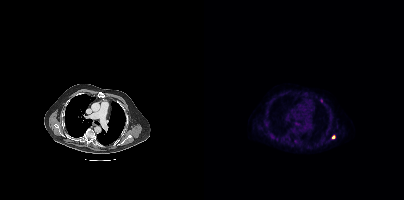
Coordinates are pixels of the whole 404×200 image, on the PET (right) panel. (showing 1 of 2 foci) Small PSMA-avid focus (2 to 4 PET voxels across) near (center x, center y): (333, 137).